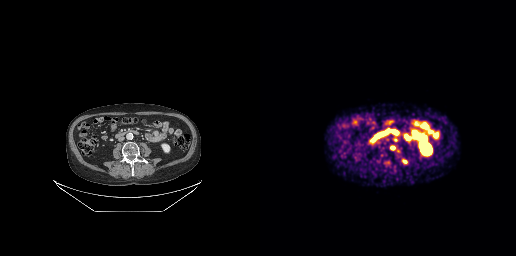
{"image_size":[516,256],"boxes_on":"pet_panel","coord_format":"x0,y0,x1,y1","lesion_bboxes":[[402,159,407,163],[395,151,400,156]],"small_foci_centers":[[392,147],[395,139]],"modality":"PSMA PET/CT","view":"axial","tracer":"68Ga"}